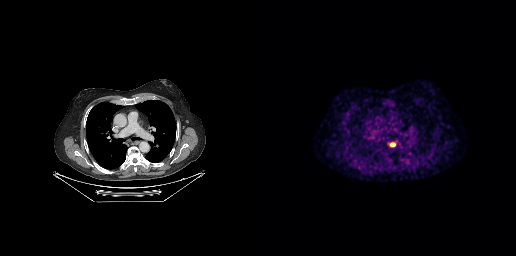
Coordinates are pixels of the whole 516×256 image, on the PET (right) panel. Small PSMA-avid focus (2 to 4 PET voxels across) near (center x, center y): (392, 144). Paired axial CT (left) and PSMA PET (right), [18F]PSMA-1007 tracer. Acquired on GE Discovery 690. PET matrix 256×256, 2.7 mm in-plane voxel size.